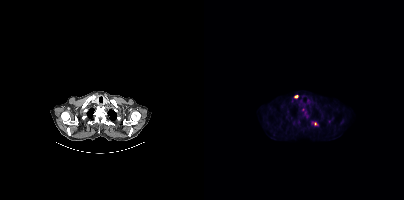
Coordinates are pixels of the whole 404×200 image, on the PET (right) panel. (showing 4 of 5 foci) Small PSMA-avid foci (2 to 4 PET voxels across) near (center x, center y): (303, 109); (296, 96); (315, 123); (306, 116). Left: CT. Right: PSMA PET, same axial level, [18F]PSMA-1007 tracer. Slice position z = 141 mm.